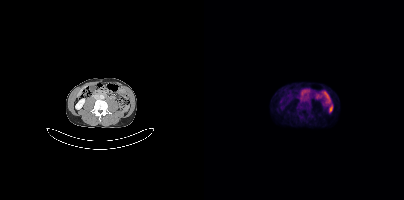
Coordinates are pixels of the whole 404×200 image, on the PET (right) panel. PSMA-avid tumor lesion bounding box (x0, y0)-(x1, y1): (298, 104)-(303, 110).